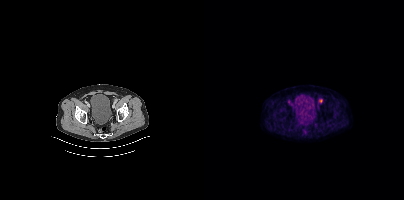
Two-panel axial: CT | PSMA PET, [18F]PSMA-1007 tracer. Coordinates are pixels of the whole 404×200 image, on the PET (right) panel. Small PSMA-avid focus (2 to 4 PET voxels across) near (center x, center y): (320, 100).